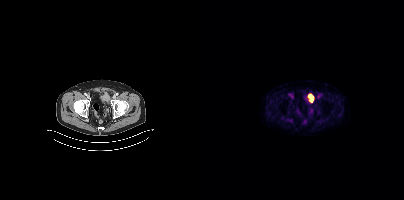
- Two-panel axial: CT | PSMA PET, 18F tracer
- slice position z = -1674 mm
- PET matrix 200×200, 4.1 mm in-plane voxel size
Findings: Coordinates are pixels of the whole 404×200 image, on the PET (right) panel. PSMA-avid tumor lesion bounding box (x0, y0)-(x1, y1): (287, 118)-(293, 122).